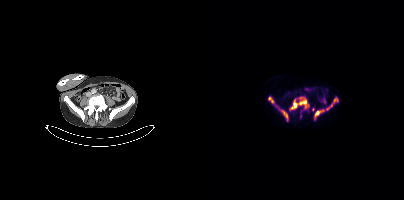
- Left: CT. Right: PSMA PET, same axial level, 18F-PSMA tracer
- acquired on Siemens Biograph mCT Flow 20
- slice position z = -1342 mm
Findings: Coordinates are pixels of the whole 404×200 image, on the PET (right) panel. (showing 6 of 7 foci) PSMA-avid tumor lesion bounding boxes (x0, y0)-(x1, y1): (290, 97)-(309, 109) | (326, 96)-(338, 109) | (275, 105)-(288, 120) | (314, 110)-(320, 120) | (268, 97)-(274, 104). Small PSMA-avid focus (2 to 4 PET voxels across) near (center x, center y): (323, 110).